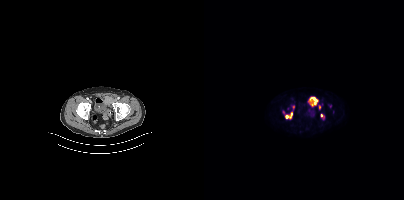
{"image_size":[404,200],"boxes_on":"pet_panel","coord_format":"x0,y0,x1,y1","partial":true,"lesion_bboxes":[[310,97,317,106],[285,113,292,118],[321,114,324,118]],"small_foci_centers":[[293,106]],"modality":"PSMA PET/CT","view":"axial","tracer":"18F"}